Technique: Left: CT. Right: PSMA PET, same axial level, 68Ga tracer. acquired on GE Discovery 690.
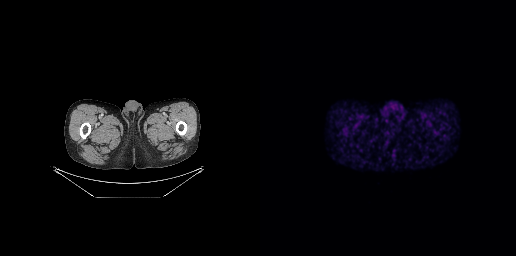
Findings: This slice has no annotated PSMA-avid lesion.